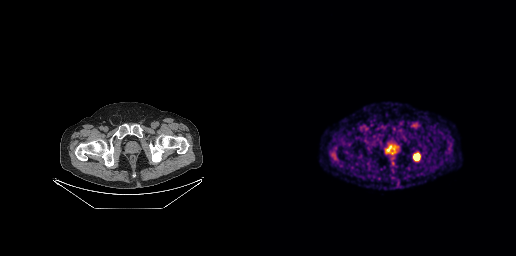
Coordinates are pixels of the whole 516×256 image, on the PET (right) panel. PSMA-avid tumor lesion bounding box (x0, y0)-(x1, y1): (413, 153)-(419, 160).